Paired axial CT (left) and PSMA PET (right), 18F-PSMA tracer. Slice position z = -731 mm. PET matrix 256×256, 2.7 mm in-plane voxel size.
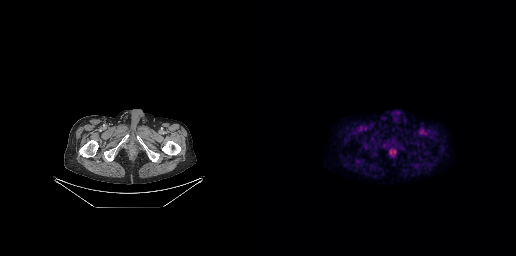
No tumor lesions annotated on this slice.